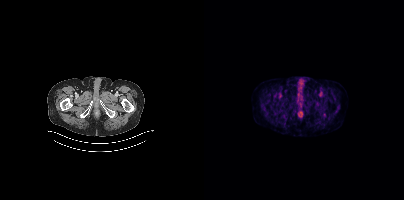
This slice has no annotated PSMA-avid lesion.